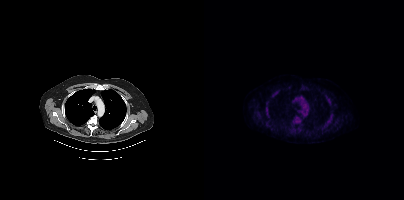
Two-panel axial: CT | PSMA PET, [18F]PSMA-1007 tracer. PET matrix 200×200, 4.1 mm in-plane voxel size. No tumor lesions annotated on this slice.